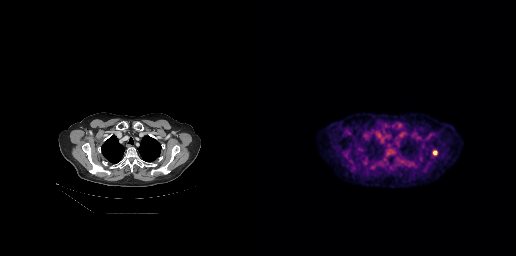
modality: PSMA PET/CT | tracer: 18F | view: axial | PET matrix: 256×256
Coordinates are pixels of the whole 516×256 image, on the PET (right) panel. PSMA-avid tumor lesion bounding box (x0, y0)-(x1, y1): (433, 150)-(437, 154).